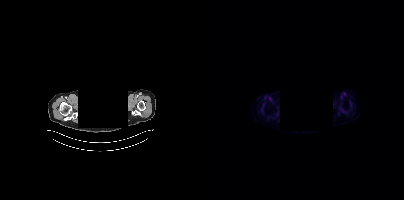
{"modality":"PSMA PET/CT","view":"axial","tracer":"[18F]PSMA-1007","image_size":[404,200],"boxes_on":"pet_panel","coord_format":"x0,y0,x1,y1","de-identification":"facial region redacted","psma_avid_lesions":false}